- Two-panel axial: CT | PSMA PET, 68Ga tracer
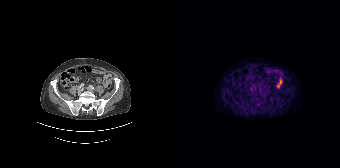
Findings: This slice has no annotated PSMA-avid lesion.